Left: CT. Right: PSMA PET, same axial level, 18F tracer. Slice 171 of 263. PET matrix 256×256, 2.7 mm in-plane voxel size.
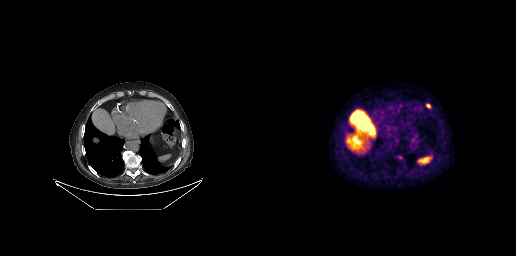
Coordinates are pixels of the whole 516×256 image, on the PET (right) panel. PSMA-avid tumor lesion bounding box (x0,y0,x1,y1): [426,104,430,107].